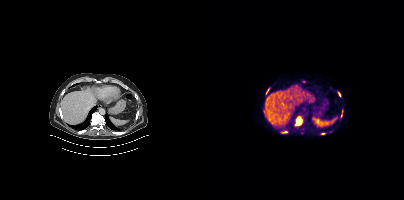
Coordinates are pixels of the whole 404×200 image, on the PET (right) panel. PSMA-avid tumor lesion bounding boxes (x0,y0,x1,y1): [295,118,302,125], [267,88,269,92]. Small PSMA-avid focus (2 to 4 PET voxels across) near (center x, center y): (339, 94).